- Paired axial CT (left) and PSMA PET (right), [68Ga]Ga-PSMA-11 tracer
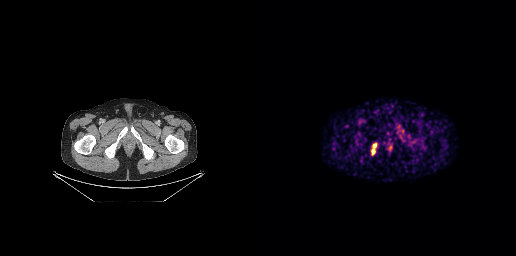
Findings: Coordinates are pixels of the whole 516×256 image, on the PET (right) panel. PSMA-avid tumor lesion bounding box (x0, y0)-(x1, y1): (372, 143)-(376, 153).